Technique: Left: CT. Right: PSMA PET, same axial level, 18F tracer. slice position z = -478 mm.
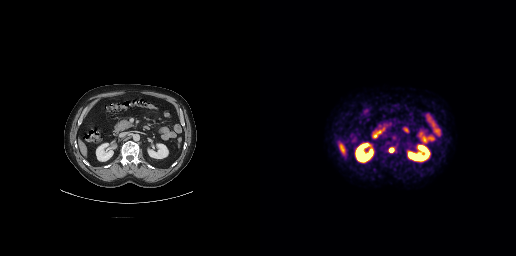
Findings: Coordinates are pixels of the whole 516×256 image, on the PET (right) panel. PSMA-avid tumor lesion bounding box (x0,y0,x1,y1): [388,147,394,152].